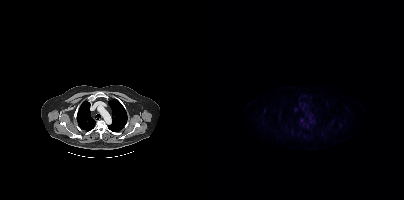
Findings: This slice has no annotated PSMA-avid lesion.
- Paired axial CT (left) and PSMA PET (right), 18F tracer
- slice 319 of 417